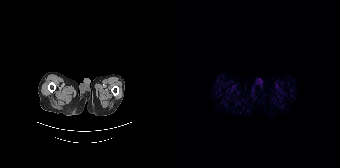
- Paired axial CT (left) and PSMA PET (right), 68Ga-PSMA tracer
- acquired on Siemens Biograph 64-4R TruePoint
- slice 6 of 165
Findings: No PSMA-avid tumor lesions on this slice.